Paired axial CT (left) and PSMA PET (right), 18F tracer.
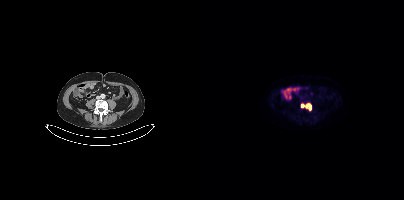
Coordinates are pixels of the whole 404×200 image, on the PET (right) panel. PSMA-avid tumor lesion bounding boxes:
| # | x0 | y0 | x1 | y1 |
|---|---|---|---|---|
| 1 | 306 | 104 | 311 | 110 |
Small PSMA-avid focus (2 to 4 PET voxels across) near (center x, center y): (302, 105).